- Two-panel axial: CT | PSMA PET, 68Ga tracer
- acquired on Siemens Biograph mCT Flow 20
- PET matrix 200×200, 4.1 mm in-plane voxel size
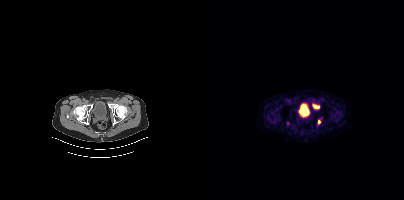
Findings: Coordinates are pixels of the whole 404×200 image, on the PET (right) panel. PSMA-avid tumor lesion bounding box (x1, y1, x2, y2): x1=313 y1=104 x2=319 y2=108. Small PSMA-avid foci (2 to 4 PET voxels across) near (center x, center y): (319, 121) / (287, 123).